- Two-panel axial: CT | PSMA PET, 18F tracer
- acquired on GE Discovery 690
- PET matrix 256×256, 2.7 mm in-plane voxel size
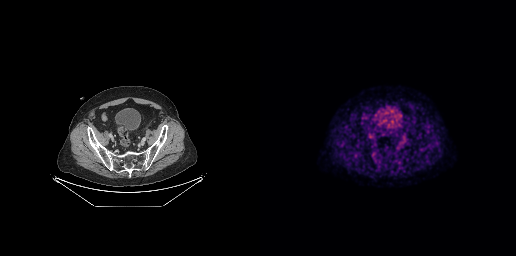
Findings: Negative for PSMA-avid disease on this slice.